Paired axial CT (left) and PSMA PET (right), 68Ga tracer. Acquired on Siemens Biograph mCT Flow 20.
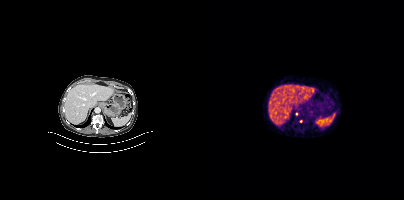
Coordinates are pixels of the whole 404×200 image, on the PET (right) panel. Small PSMA-avid foci (2 to 4 PET voxels across) near (center x, center y): (301, 121) (296, 114).